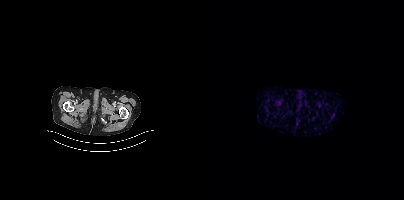
- Paired axial CT (left) and PSMA PET (right), [68Ga]Ga-PSMA-11 tracer
- acquired on Siemens Biograph mCT Flow 20
- slice position z = -1558 mm
Findings: No tumor lesions annotated on this slice.